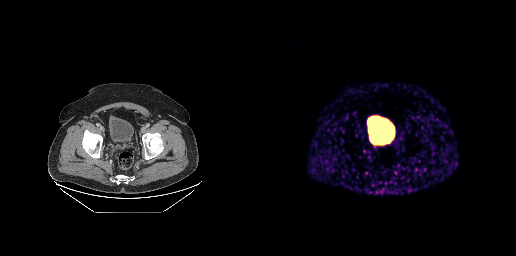
Paired axial CT (left) and PSMA PET (right), 68Ga-PSMA tracer. Slice position z = -719 mm. Coordinates are pixels of the whole 516×256 image, on the PET (right) panel. PSMA-avid tumor lesion bounding box (x0, y0)-(x1, y1): (375, 139)-(386, 144). Small PSMA-avid focus (2 to 4 PET voxels across) near (center x, center y): (389, 138).